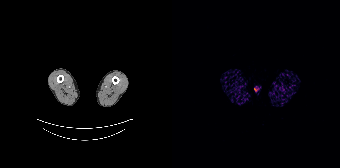
This slice has no annotated PSMA-avid lesion.